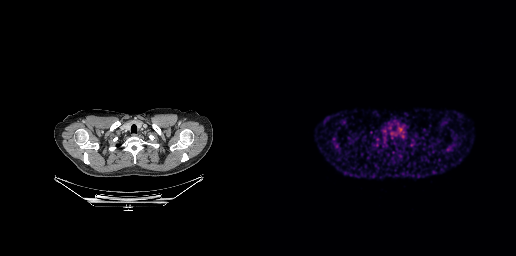
No tumor lesions annotated on this slice. Left: CT. Right: PSMA PET, same axial level, 68Ga tracer. Slice position z = -361 mm. PET matrix 256×256, 2.7 mm in-plane voxel size.